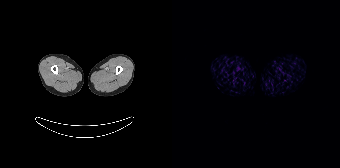
Paired axial CT (left) and PSMA PET (right), [68Ga]Ga-PSMA-11 tracer. Acquired on Siemens Biograph 64-4R TruePoint. Negative for PSMA-avid disease on this slice.